- Left: CT. Right: PSMA PET, same axial level, [18F]PSMA-1007 tracer
- slice position z = 414 mm
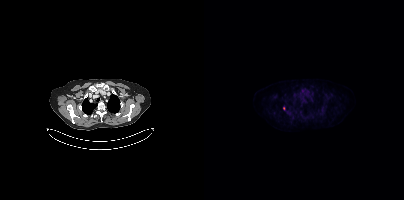
Findings: Only PSMA-avid lesion pieces thinner than 2 PET voxels on this slice (not listed).